- Left: CT. Right: PSMA PET, same axial level, 68Ga-PSMA tracer
- acquired on GE Discovery 690
- slice 55 of 227
- PET matrix 256×256, 2.7 mm in-plane voxel size
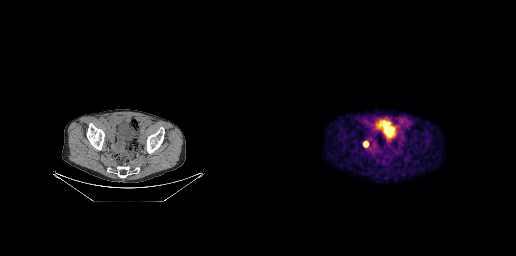
Findings: Coordinates are pixels of the whole 516×256 image, on the PET (right) panel. Small PSMA-avid focus (2 to 4 PET voxels across) near (center x, center y): (365, 144).